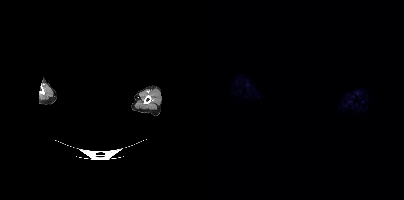
{"image_size":[404,200],"boxes_on":"pet_panel","coord_format":"x0,y0,x1,y1","psma_avid_lesions":false,"modality":"PSMA PET/CT","view":"axial","tracer":"18F-PSMA","deidentification":"privacy mask over head"}